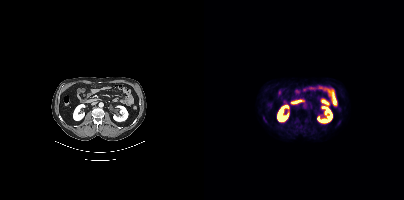
- Left: CT. Right: PSMA PET, same axial level, 18F tracer
- slice position z = -1231 mm
- PET matrix 200×200, 4.1 mm in-plane voxel size
Findings: No PSMA-avid tumor lesions on this slice.